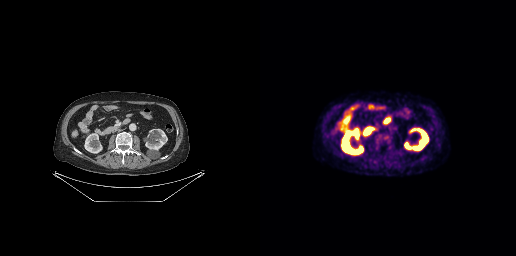
Findings: No tumor lesions annotated on this slice.
Technique: Two-panel axial: CT | PSMA PET, [18F]PSMA-1007 tracer. PET matrix 256×256, 2.7 mm in-plane voxel size.